Left: CT. Right: PSMA PET, same axial level, [18F]PSMA-1007 tracer. Slice position z = -867 mm.
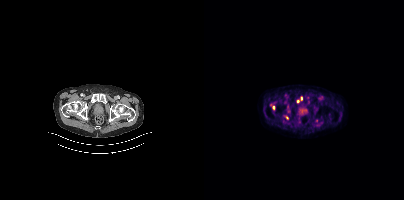
Coordinates are pixels of the whole 404×200 image, on the PET (right) panel. (showing 3 of 4 foci) Small PSMA-avid foci (2 to 4 PET voxels across) near (center x, center y): (273, 107); (297, 101); (301, 98).